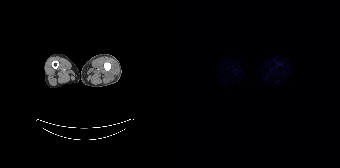
Negative for PSMA-avid disease on this slice.